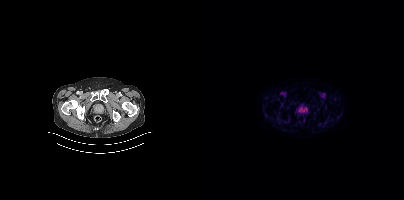
Two-panel axial: CT | PSMA PET, 18F-PSMA tracer. This slice has no annotated PSMA-avid lesion.